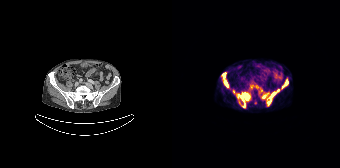
Coordinates are pixels of the whole 340×168 image, on the PET (right) panel. (showing 6 of 9 foci) PSMA-avid tumor lesion bounding boxes (x0, y0)-(x1, y1): (238, 93)-(249, 107) | (267, 92)-(276, 105) | (224, 80)-(228, 87) | (222, 73)-(225, 78). Small PSMA-avid foci (2 to 4 PET voxels across) near (center x, center y): (263, 96) | (286, 82).